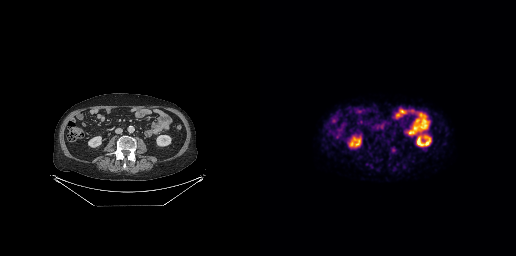
{"modality":"PSMA PET/CT","view":"axial","tracer":"[18F]PSMA-1007","image_size":[516,256],"boxes_on":"pet_panel","coord_format":"x0,y0,x1,y1","lesion_bboxes":[],"small_foci_centers":[[393,150]]}